Technique: Left: CT. Right: PSMA PET, same axial level, 18F tracer.
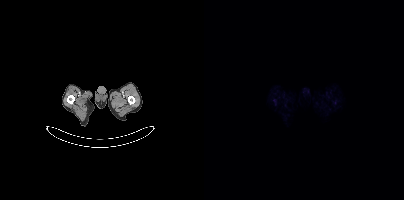
Findings: No tumor lesions annotated on this slice.